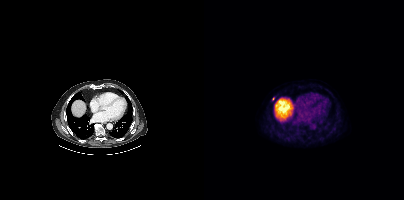
{"modality":"PSMA PET/CT","view":"axial","tracer":"18F-PSMA","image_size":[404,200],"boxes_on":"pet_panel","coord_format":"x0,y0,x1,y1","lesion_bboxes":[],"small_foci_centers":[[273,98]]}